modality: PSMA PET/CT | tracer: 18F-PSMA | view: axial
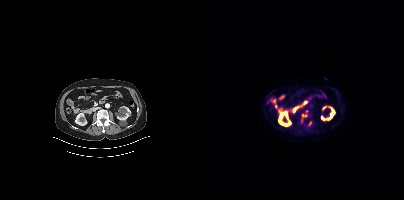
Coordinates are pixels of the whole 404×200 image, on the PET (right) panel. PSMA-avid tumor lesion bounding box (x0,y0,x1,y1): [301,110,308,123]. Small PSMA-avid focus (2 to 4 PET voxels across) near (center x, center y): (310, 123).